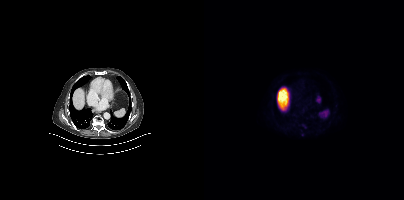
Findings: Coordinates are pixels of the whole 404×200 image, on the PET (right) panel. (showing 2 of 3 foci) PSMA-avid tumor lesion bounding box (x0,y0,x1,y1): [302,124,306,127]. Small PSMA-avid focus (2 to 4 PET voxels across) near (center x, center y): (301, 130).
Technique: Two-panel axial: CT | PSMA PET, 18F tracer. PET matrix 200×200, 4.1 mm in-plane voxel size.